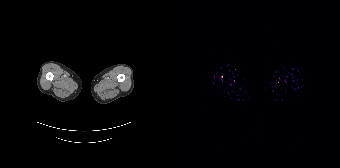
modality: PSMA PET/CT | tracer: 18F-PSMA | view: axial
Coordinates are pixels of the whole 340×168 image, on the PET (right) panel. Small PSMA-avid focus (2 to 4 PET voxels across) near (center x, center y): (221, 76).